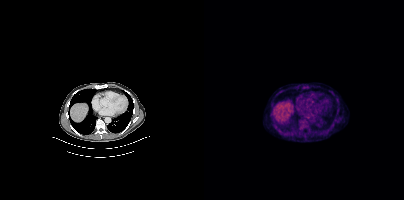
Findings: Coordinates are pixels of the whole 404×200 image, on the PET (right) panel. (showing 1 of 2 foci) PSMA-avid tumor lesion bounding box (x1, y1, x2, y2): x1=302 y1=124 x2=306 y2=128.
Technique: Paired axial CT (left) and PSMA PET (right), 18F tracer. acquired on Siemens Biograph mCT Flow 20. slice 283 of 448. PET matrix 200×200, 4.1 mm in-plane voxel size.